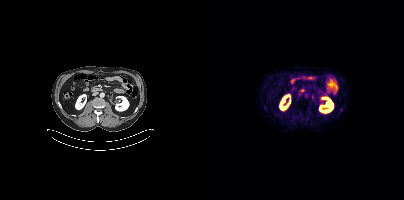
modality: PSMA PET/CT | tracer: 18F | view: axial
No PSMA-avid tumor lesions on this slice.